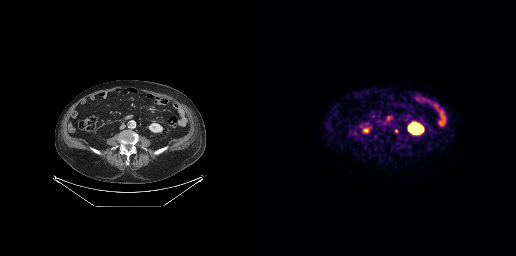
{"modality":"PSMA PET/CT","view":"axial","tracer":"[18F]PSMA-1007","image_size":[516,256],"boxes_on":"pet_panel","coord_format":"x0,y0,x1,y1","lesion_bboxes":[],"small_foci_centers":[[396,130],[384,123]]}